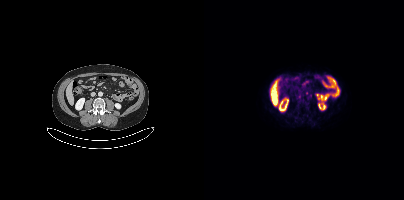
Coordinates are pixels of the whole 404×200 image, on the PET (right) panel. Small PSMA-avid foci (2 to 4 PET voxels across) near (center x, center y): (306, 92) / (299, 96).